- privacy masking over the head, with the pixels inside a rectangle set to black
- Two-panel axial: CT | PSMA PET, 68Ga tracer
- slice position z = -368 mm
- PET matrix 200×200, 4.1 mm in-plane voxel size
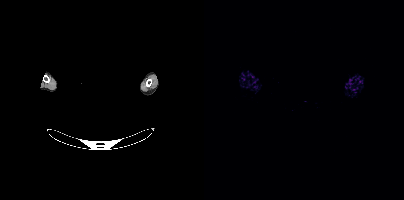
Findings: This slice has no annotated PSMA-avid lesion.